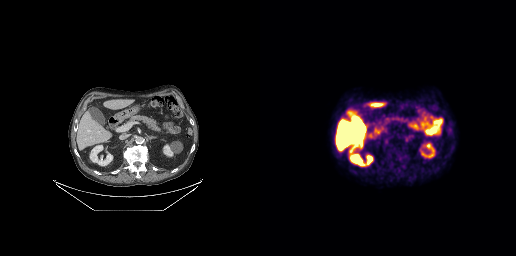
Negative for PSMA-avid disease on this slice.